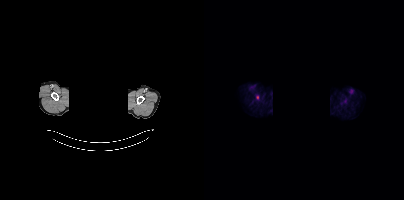
Findings: Coordinates are pixels of the whole 404×200 image, on the PET (right) panel. Small PSMA-avid focus (2 to 4 PET voxels across) near (center x, center y): (257, 97).
Technique: Two-panel axial: CT | PSMA PET, [18F]PSMA-1007 tracer.
Note: Head region blanked for anonymization (face removed).